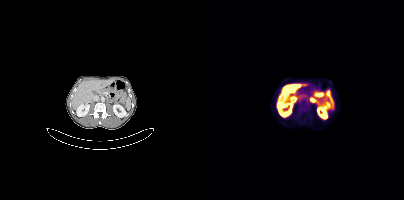
Findings: This slice has no annotated PSMA-avid lesion.
- Two-panel axial: CT | PSMA PET, 18F-PSMA tracer
- acquired on Siemens Biograph mCT Flow 20
- PET matrix 200×200, 4.1 mm in-plane voxel size